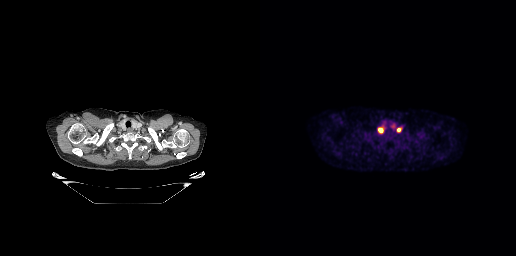
Coordinates are pixels of the whole 516×256 image, on the PET (right) panel. PSMA-avid tumor lesion bounding boxes (x0,y0,x1,y1): [378,128,383,132]; [397,128,401,132].